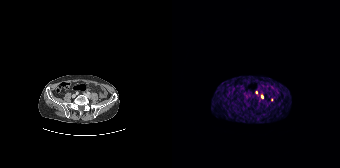
Coordinates are pixels of the whole 340×168 image, on the PET (right) panel. (showing 2 of 3 foci) Small PSMA-avid foci (2 to 4 PET voxels across) near (center x, center y): (262, 96) / (271, 99).